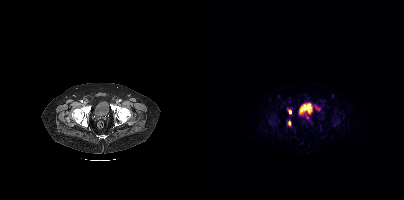
Coordinates are pixels of the whole 404×200 image, on the PET (right) panel. PSMA-avid tumor lesion bounding boxes:
| # | x0 | y0 | x1 | y1 |
|---|---|---|---|---|
| 1 | 312 | 105 | 316 | 107 |
| 2 | 288 | 121 | 290 | 125 |
Small PSMA-avid focus (2 to 4 PET voxels across) near (center x, center y): (290, 112).
Left: CT. Right: PSMA PET, same axial level, [68Ga]Ga-PSMA-11 tracer.